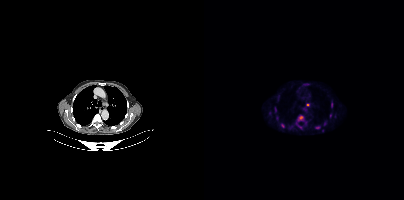
{"modality":"PSMA PET/CT","view":"axial","tracer":"18F-PSMA","image_size":[404,200],"boxes_on":"pet_panel","coord_format":"x0,y0,x1,y1","partial":true,"lesion_bboxes":[[298,116,303,121],[274,107,276,112]],"small_foci_centers":[[307,105],[282,125],[331,105],[317,127],[269,113],[330,115],[276,116]]}